Left: CT. Right: PSMA PET, same axial level, [18F]PSMA-1007 tracer. Slice 220 of 450. PET matrix 200×200, 4.1 mm in-plane voxel size.
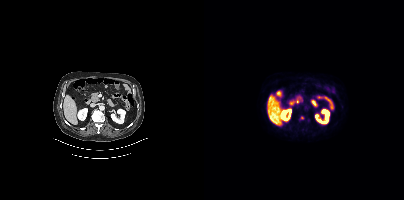
Coordinates are pixels of the whole 404×200 image, on the PET (right) panel. Small PSMA-avid focus (2 to 4 PET voxels across) near (center x, center y): (302, 117).